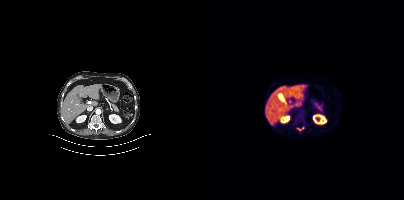
Paired axial CT (left) and PSMA PET (right), 18F tracer. Acquired on Siemens Biograph mCT Flow 20. Slice position z = -634 mm. Coordinates are pixels of the whole 404×200 image, on the PET (right) panel. Small PSMA-avid foci (2 to 4 PET voxels across) near (center x, center y): (298, 129) | (302, 127).